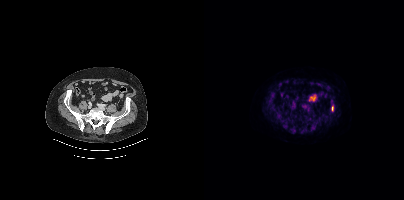
Coordinates are pixels of the whole 404×200 image, on the PET (right) panel. PSMA-avid tumor lesion bounding box (x0, y0)-(x1, y1): (331, 106)-(333, 111).